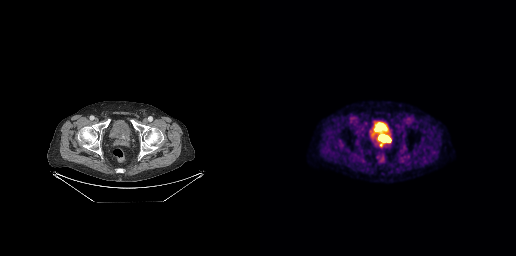
{"modality":"PSMA PET/CT","view":"axial","tracer":"[18F]PSMA-1007","image_size":[516,256],"boxes_on":"pet_panel","coord_format":"x0,y0,x1,y1","lesion_bboxes":[[380,136,389,141]]}